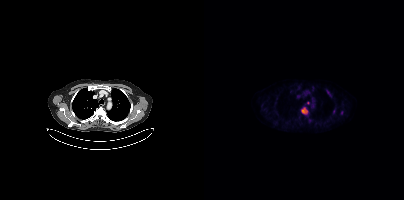
{"modality":"PSMA PET/CT","view":"axial","tracer":"[18F]PSMA-1007","image_size":[404,200],"boxes_on":"pet_panel","coord_format":"x0,y0,x1,y1","partial":true,"lesion_bboxes":[[301,107,307,113]],"small_foci_centers":[[308,103],[329,94]]}